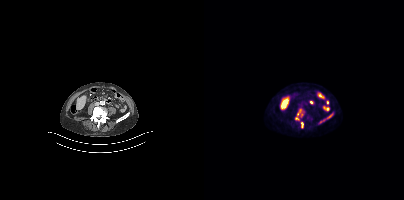
Technique: Left: CT. Right: PSMA PET, same axial level, 18F-PSMA tracer. acquired on Siemens Biograph mCT Flow 20. PET matrix 200×200, 4.1 mm in-plane voxel size.
Findings: Coordinates are pixels of the whole 404×200 image, on the PET (right) panel. PSMA-avid tumor lesion bounding boxes (x0, y0)-(x1, y1): (295, 109)-(304, 120) | (319, 113)-(333, 123) | (301, 122)-(303, 128).